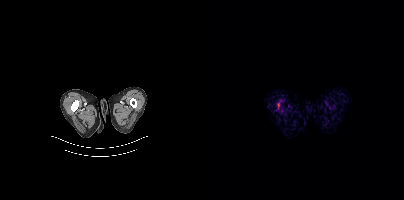
Two-panel axial: CT | PSMA PET, 18F tracer. Slice 6 of 401.
Coordinates are pixels of the whole 404×200 image, on the PET (right) panel. PSMA-avid tumor lesion bounding boxes:
| # | x0 | y0 | x1 | y1 |
|---|---|---|---|---|
| 1 | 277 | 102 | 279 | 109 |